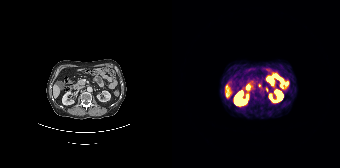
Two-panel axial: CT | PSMA PET, 68Ga tracer. Acquired on Siemens Biograph 64-4R TruePoint. Coordinates are pixels of the whole 340×168 image, on the PET (right) panel. (showing 1 of 2 foci) Small PSMA-avid focus (2 to 4 PET voxels across) near (center x, center y): (259, 85).